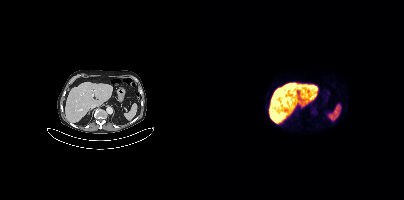
{"modality":"PSMA PET/CT","view":"axial","tracer":"18F-PSMA","image_size":[404,200],"boxes_on":"pet_panel","coord_format":"x0,y0,x1,y1","psma_avid_lesions":false}